modality: PSMA PET/CT | tracer: 68Ga | view: axial
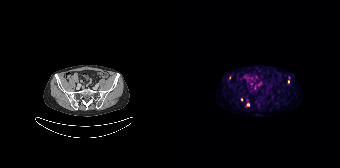
Coordinates are pixels of the whole 340×168 image, on the PET (right) panel. Small PSMA-avid foci (2 to 4 PET voxels across) near (center x, center y): (247, 104) / (241, 99) / (288, 81) / (229, 77).